Left: CT. Right: PSMA PET, same axial level, 18F tracer.
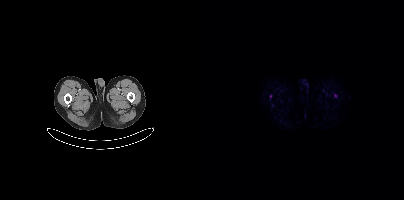
Only PSMA-avid lesion pieces thinner than 2 PET voxels on this slice (not listed).